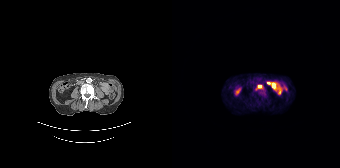
Technique: Paired axial CT (left) and PSMA PET (right), 68Ga tracer. acquired on Siemens Biograph 64-4R TruePoint. PET matrix 168×168, 4.1 mm in-plane voxel size.
Findings: Coordinates are pixels of the whole 340×168 image, on the PET (right) panel. PSMA-avid tumor lesion bounding box (x0,y0,x1,y1): [256,85,260,89].